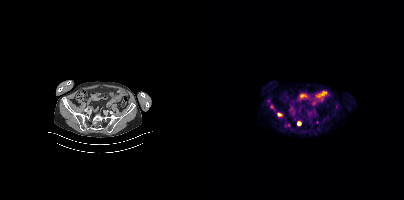
Findings: Coordinates are pixels of the whole 404×200 image, on the PET (right) panel. (showing 2 of 3 foci) PSMA-avid tumor lesion bounding boxes (x0,y0,x1,y1): [297,121,301,125], [277,113,281,116].
- Two-panel axial: CT | PSMA PET, 18F tracer
- acquired on Siemens Biograph mCT Flow 20
- slice 130 of 427
- PET matrix 200×200, 4.1 mm in-plane voxel size